- Left: CT. Right: PSMA PET, same axial level, 18F-PSMA tracer
- slice position z = -931 mm
- PET matrix 200×200, 4.1 mm in-plane voxel size
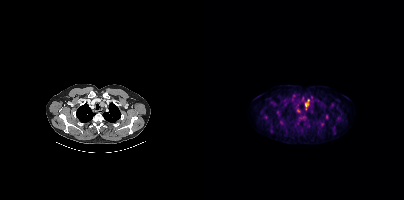
Findings: Coordinates are pixels of the whole 404×200 image, on the PET (right) panel. PSMA-avid tumor lesion bounding box (x0, y0)-(x1, y1): (305, 99)-(309, 109). Small PSMA-avid focus (2 to 4 PET voxels across) near (center x, center y): (298, 110).